modality: PSMA PET/CT | tracer: [18F]PSMA-1007 | view: axial
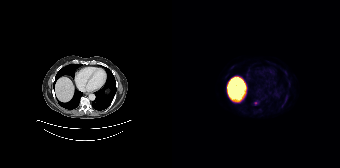
Coordinates are pixels of the whole 340×168 image, on the PET (right) panel. Small PSMA-avid focus (2 to 4 PET voxels across) near (center x, center y): (255, 103).